Paired axial CT (left) and PSMA PET (right), [68Ga]Ga-PSMA-11 tracer. PET matrix 200×200, 4.1 mm in-plane voxel size.
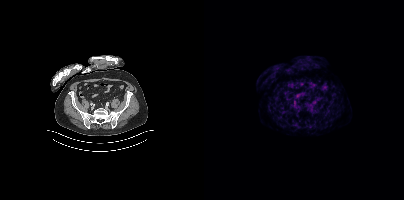
Negative for PSMA-avid disease on this slice.